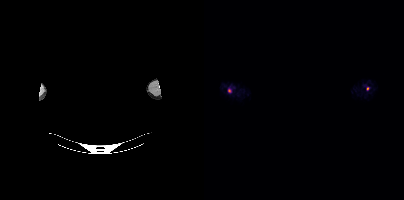
The face region was removed for patient privacy by blanking a rectangle over the head. Left: CT. Right: PSMA PET, same axial level, 18F-PSMA tracer. Acquired on Siemens Biograph mCT Flow 20. PET matrix 200×200, 4.1 mm in-plane voxel size. Coordinates are pixels of the whole 404×200 image, on the PET (right) panel. Small PSMA-avid foci (2 to 4 PET voxels across) near (center x, center y): (229, 90), (367, 88).